- Two-panel axial: CT | PSMA PET, 68Ga-PSMA tracer
- acquired on Siemens Biograph 64-4R TruePoint
- PET matrix 168×168, 4.1 mm in-plane voxel size
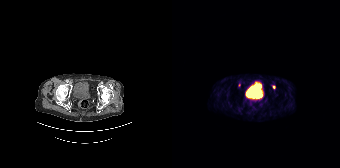
Findings: Coordinates are pixels of the whole 340×168 image, on the PET (right) panel. Small PSMA-avid foci (2 to 4 PET voxels across) near (center x, center y): (239, 85) / (273, 87).